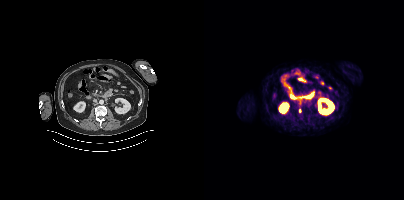
- Two-panel axial: CT | PSMA PET, 68Ga-PSMA tracer
- acquired on Siemens Biograph mCT Flow 20
- slice position z = -1256 mm
- PET matrix 200×200, 4.1 mm in-plane voxel size
Findings: Coordinates are pixels of the whole 404×200 image, on the PET (right) panel. Small PSMA-avid focus (2 to 4 PET voxels across) near (center x, center y): (299, 110).